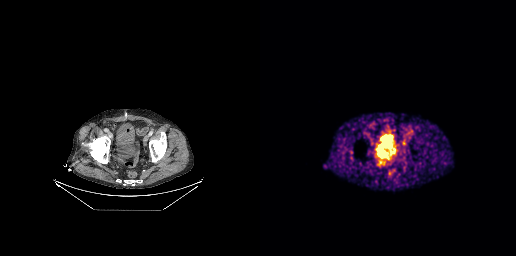
Left: CT. Right: PSMA PET, same axial level, 68Ga-PSMA tracer. Slice position z = -778 mm.
Coordinates are pixels of the whole 516×256 image, on the PET (right) panel. PSMA-avid tumor lesion bounding boxes:
| # | x0 | y0 | x1 | y1 |
|---|---|---|---|---|
| 1 | 375 | 145 | 389 | 166 |